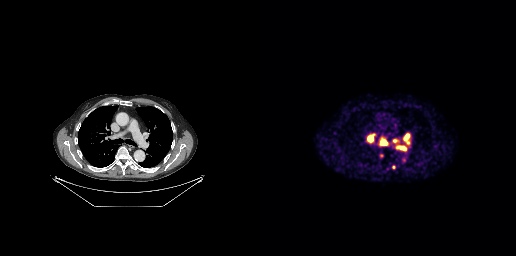
Findings: Coordinates are pixels of the whole 516×256 image, on the PET (right) panel. PSMA-avid tumor lesion bounding boxes (x0, y0)-(x1, y1): (367, 133)-(375, 141) / (404, 134)-(409, 144) / (381, 140)-(387, 145) / (398, 146)-(406, 150). Small PSMA-avid foci (2 to 4 PET voxels across) near (center x, center y): (393, 140) / (393, 167) / (381, 155).
Technique: Left: CT. Right: PSMA PET, same axial level, 68Ga tracer. PET matrix 256×256, 2.7 mm in-plane voxel size.